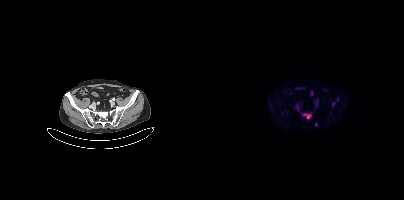
Left: CT. Right: PSMA PET, same axial level, [18F]PSMA-1007 tracer. Acquired on Siemens Biograph mCT Flow 20. Slice 105 of 429.
Coordinates are pixels of the whole 404×200 image, on the PET (right) panel. PSMA-avid tumor lesion bounding boxes (partial; 2 more foci not listed):
| # | x0 | y0 | x1 | y1 |
|---|---|---|---|---|
| 1 | 303 | 114 | 310 | 118 |